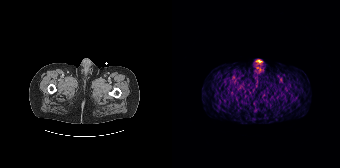
Negative for PSMA-avid disease on this slice.